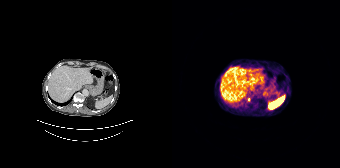
- Left: CT. Right: PSMA PET, same axial level, 68Ga tracer
- slice 120 of 195
- PET matrix 168×168, 4.1 mm in-plane voxel size
Findings: Coordinates are pixels of the whole 340×168 image, on the PET (right) panel. Small PSMA-avid focus (2 to 4 PET voxels across) near (center x, center y): (248, 99).